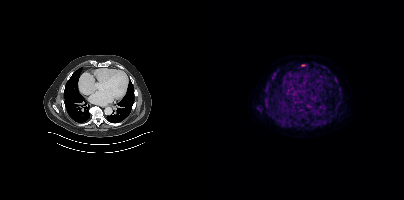
Paired axial CT (left) and PSMA PET (right), [18F]PSMA-1007 tracer. Acquired on Siemens Biograph mCT Flow 20.
Coordinates are pixels of the whole 404×200 image, on the PET (right) panel. PSMA-avid tumor lesion bounding boxes (partial; 5 more foci not listed):
| # | x0 | y0 | x1 | y1 |
|---|---|---|---|---|
| 1 | 265 | 81 | 270 | 91 |
| 2 | 298 | 109 | 307 | 116 |
| 3 | 264 | 103 | 270 | 108 |
| 4 | 271 | 72 | 276 | 78 |
| 5 | 322 | 66 | 326 | 70 |
| 6 | 264 | 97 | 267 | 101 |
| 7 | 301 | 64 | 306 | 66 |
| 8 | 276 | 121 | 280 | 124 |
Small PSMA-avid foci (2 to 4 PET voxels across) near (center x, center y): (329, 120); (336, 82).